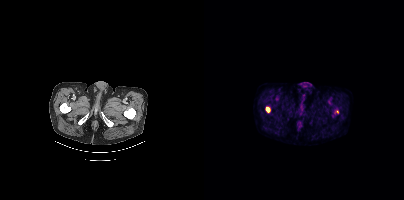
Paired axial CT (left) and PSMA PET (right), 18F tracer. Slice position z = -494 mm. Coordinates are pixels of the whole 404×200 image, on the PET (right) panel. PSMA-avid tumor lesion bounding box (x0, y0)-(x1, y1): (266, 107)-(270, 112). Small PSMA-avid focus (2 to 4 PET voxels across) near (center x, center y): (336, 111).